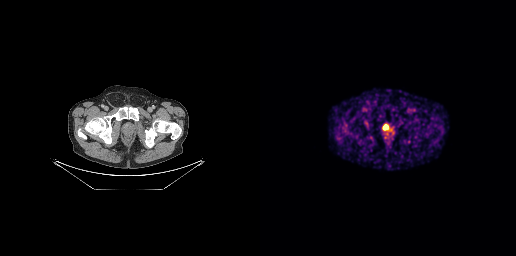
Coordinates are pixels of the whole 516×256 image, on the PET (right) panel. PSMA-avid tumor lesion bounding box (x0,y0,x1,y1): [383,124,388,129]. Paired axial CT (left) and PSMA PET (right), 68Ga-PSMA tracer. Acquired on GE Discovery 690. Slice 63 of 263.